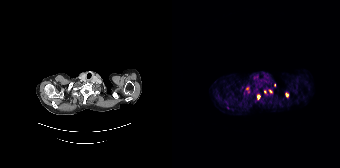
Coordinates are pixels of the whole 340×168 image, on the PET (right) panel. (showing 5 of 6 foci) PSMA-avid tumor lesion bounding boxes (x0, y0)-(x1, y1): (285, 92)-(288, 97) / (257, 95)-(260, 99). Small PSMA-avid foci (2 to 4 PET voxels across) near (center x, center y): (247, 88) / (270, 91) / (264, 91).